Technique: Two-panel axial: CT | PSMA PET, 68Ga tracer. acquired on Siemens Biograph mCT Flow 20. slice 138 of 405.
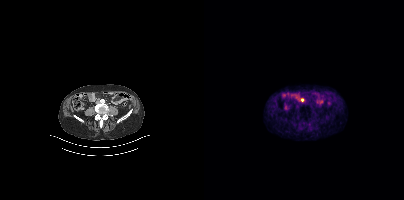
Findings: Coordinates are pixels of the whole 404×200 image, on the PET (right) panel. Small PSMA-avid focus (2 to 4 PET voxels across) near (center x, center y): (302, 99).